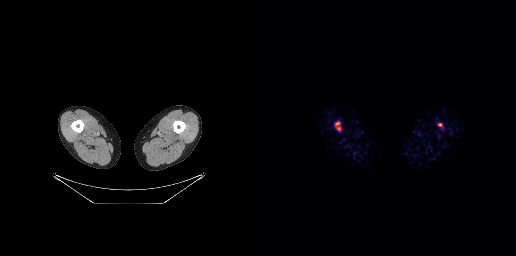
Findings: Coordinates are pixels of the whole 516×256 image, on the PET (right) panel. PSMA-avid tumor lesion bounding boxes (x1, y1, x2, y2): x1=335 y1=121 x2=341 y2=131 / x1=438 y1=123 x2=442 y2=126.
- Left: CT. Right: PSMA PET, same axial level, [18F]PSMA-1007 tracer